Technique: Paired axial CT (left) and PSMA PET (right), 18F tracer. slice 360 of 421.
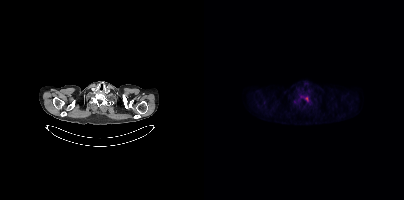
Findings: Coordinates are pixels of the whole 404×200 image, on the PET (right) panel. PSMA-avid tumor lesion bounding box (x1, y1, x2, y2): x1=300 y1=95 x2=309 y2=102. Small PSMA-avid focus (2 to 4 PET voxels across) near (center x, center y): (294, 101).